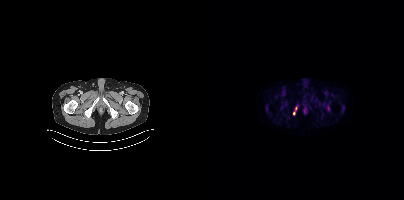
Coordinates are pixels of the whole 404×200 image, on the PET (right) panel. Small PSMA-avid foci (2 to 4 PET voxels across) near (center x, center y): (296, 108) | (294, 113).